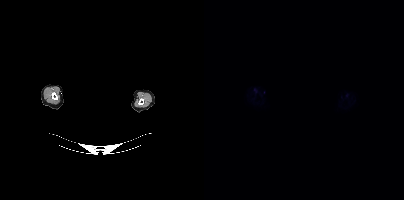
Negative for PSMA-avid disease on this slice.
A rectangular block over the head has been blanked out for de-identification.